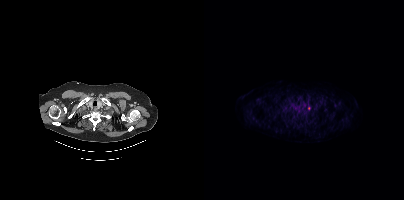
Only PSMA-avid lesion pieces thinner than 2 PET voxels on this slice (not listed).